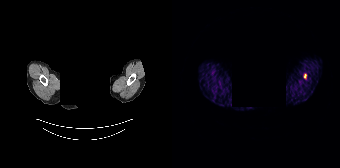
{"image_size":[340,168],"boxes_on":"pet_panel","coord_format":"x0,y0,x1,y1","lesion_bboxes":[[303,73,306,78]],"de-identification":"rectangular block over head set to black","modality":"PSMA PET/CT","view":"axial","tracer":"[68Ga]Ga-PSMA-11"}